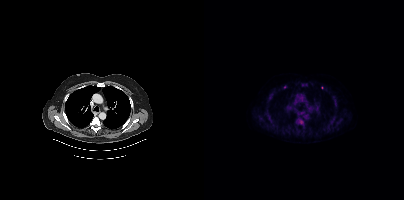
Paired axial CT (left) and PSMA PET (right), 18F-PSMA tracer. Acquired on Siemens Biograph mCT Flow 20. Slice position z = -873 mm.
Coordinates are pixels of the whole 404×200 image, on the PET (right) panel. PSMA-avid tumor lesion bounding boxes (partial; 1 more focus not listed):
| # | x0 | y0 | x1 | y1 |
|---|---|---|---|---|
| 1 | 296 | 119 | 304 | 127 |
| 2 | 271 | 120 | 277 | 127 |
| 3 | 334 | 102 | 337 | 106 |
| 4 | 269 | 94 | 272 | 98 |
Small PSMA-avid foci (2 to 4 PET voxels across) near (center x, center y): (304, 84); (268, 114); (285, 87).